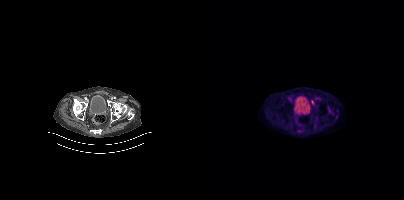
- Left: CT. Right: PSMA PET, same axial level, 18F-PSMA tracer
- slice 61 of 367
Findings: Coordinates are pixels of the whole 404×200 image, on the PET (right) panel. (showing 3 of 4 foci) PSMA-avid tumor lesion bounding boxes (x0,y0,x1,y1): [311,100,314,104] [334,115,337,120]. Small PSMA-avid focus (2 to 4 PET voxels across) near (center x, center y): (333, 114).